- Paired axial CT (left) and PSMA PET (right), 18F tracer
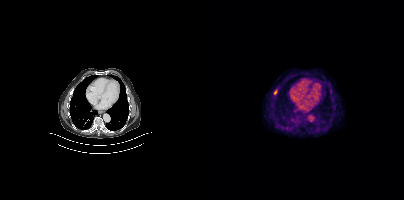
Findings: Coordinates are pixels of the whole 404×200 image, on the PET (right) panel. PSMA-avid tumor lesion bounding box (x0, y0)-(x1, y1): (274, 90)-(277, 94).